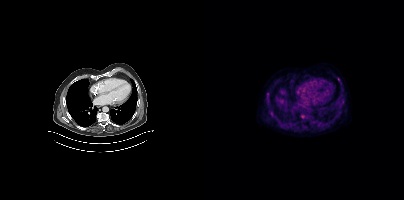
Coordinates are pixels of the whole 404×200 image, on the PET (right) panel. Small PSMA-avid focus (2 to 4 PET voxels across) near (center x, center y): (302, 116). Left: CT. Right: PSMA PET, same axial level, [18F]PSMA-1007 tracer. Acquired on Siemens Biograph mCT Flow 20. Slice position z = -1076 mm. PET matrix 200×200, 4.1 mm in-plane voxel size.